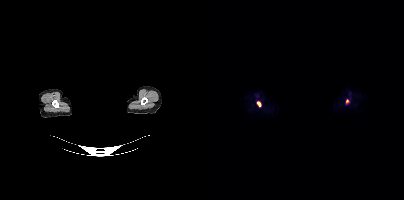
Coordinates are pixels of the whole 404×200 image, on the PET (right) panel. PSMA-avid tumor lesion bounding box (x0,y0,x1,y1): [257,101,261,106]. Small PSMA-avid focus (2 to 4 PET voxels across) near (center x, center y): (347, 101). Left: CT. Right: PSMA PET, same axial level, [18F]PSMA-1007 tracer. Slice position z = -294 mm. Facial anatomy redacted by setting a rectangular region of the head to black.